Two-panel axial: CT | PSMA PET, 18F tracer. Slice position z = -118 mm. PET matrix 200×200, 4.1 mm in-plane voxel size. Head region blanked for anonymization (face removed).
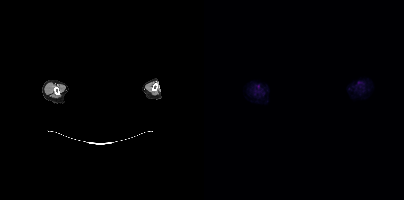
Negative for PSMA-avid disease on this slice.